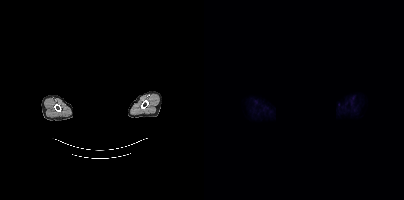
Findings: This slice has no annotated PSMA-avid lesion.
- Paired axial CT (left) and PSMA PET (right), [18F]PSMA-1007 tracer
- acquired on Siemens Biograph mCT Flow 20
- de-identified by setting a box covering the face to black before release